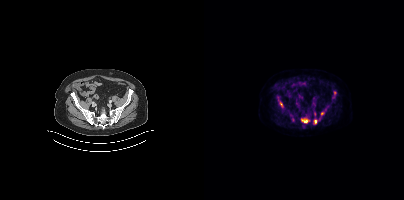
Coordinates are pixels of the whole 404×200 image, on the PET (right) panel. PSMA-avid tumor lesion bounding boxes (x1, y1, x2, y2): x1=301 y1=118 x2=309 y2=123 | x1=332 y1=91 x2=336 y2=98 | x1=280 y1=101 x2=283 y2=107 | x1=314 y1=119 x2=317 y2=123 | x1=314 y1=112 x2=315 y2=116. Small PSMA-avid focus (2 to 4 PET voxels across) near (center x, center y): (322, 113). Two-panel axial: CT | PSMA PET, 18F-PSMA tracer. Acquired on Siemens Biograph mCT Flow 20.